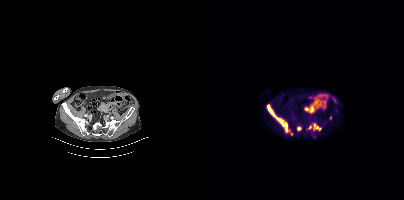
- Two-panel axial: CT | PSMA PET, [18F]PSMA-1007 tracer
- PET matrix 200×200, 4.1 mm in-plane voxel size
Findings: Coordinates are pixels of the whole 404×200 image, on the PET (right) panel. PSMA-avid tumor lesion bounding boxes (x1, y1, x2, y2): x1=267 y1=104 x2=289 y2=132 | x1=308 y1=123 x2=321 y2=130 | x1=297 y1=126 x2=301 y2=130. Small PSMA-avid foci (2 to 4 PET voxels across) near (center x, center y): (330, 117) | (291, 133) | (314, 136).